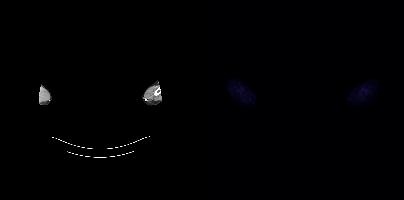
Findings: No PSMA-avid tumor lesions on this slice.
- a rectangular block over the head has been blanked out for de-identification
- Two-panel axial: CT | PSMA PET, 18F-PSMA tracer
- PET matrix 200×200, 4.1 mm in-plane voxel size